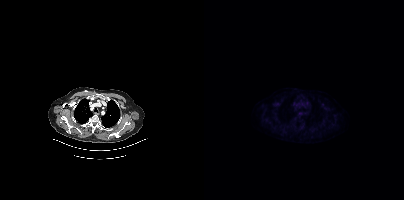
Negative for PSMA-avid disease on this slice.
modality: PSMA PET/CT | tracer: 18F-PSMA | view: axial